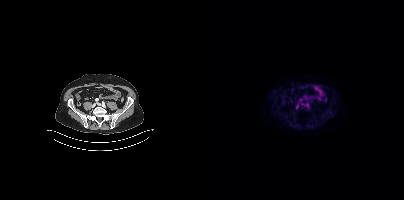
Findings: Coordinates are pixels of the whole 404×200 image, on the PET (right) panel. Small PSMA-avid focus (2 to 4 PET voxels across) near (center x, center y): (307, 105).
Technique: Two-panel axial: CT | PSMA PET, 18F tracer. acquired on Siemens Biograph mCT Flow 20. slice position z = -1570 mm.